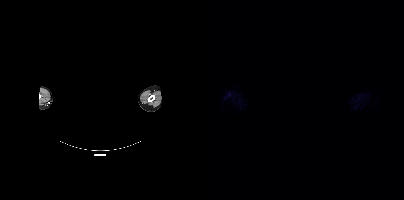
An anonymization step blacked out a rectangle over the head in this scan. Two-panel axial: CT | PSMA PET, 18F-PSMA tracer. Acquired on Siemens Biograph mCT Flow 20. Slice position z = -706 mm. PET matrix 200×200, 4.1 mm in-plane voxel size. No tumor lesions annotated on this slice.